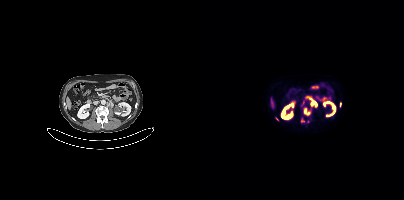
Findings: Coordinates are pixels of the whole 404×200 image, on the PET (right) panel. (showing 6 of 7 foci) PSMA-avid tumor lesion bounding boxes (x0,y0,x1,y1): [310,99,316,106], [304,109,309,114], [301,118,304,122]. Small PSMA-avid foci (2 to 4 PET voxels across) near (center x, center y): (340, 104), (303, 102), (277, 119).
- Two-panel axial: CT | PSMA PET, [18F]PSMA-1007 tracer
- PET matrix 200×200, 4.1 mm in-plane voxel size